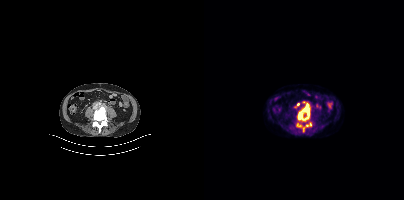
{"modality":"PSMA PET/CT","view":"axial","tracer":"[18F]PSMA-1007","image_size":[404,200],"boxes_on":"pet_panel","coord_format":"x0,y0,x1,y1","lesion_bboxes":[[298,104,309,120]],"small_foci_centers":[[298,125],[307,125],[298,104],[310,124],[303,129]]}